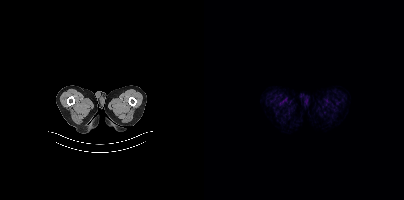
{"modality":"PSMA PET/CT","view":"axial","tracer":"[18F]PSMA-1007","image_size":[404,200],"boxes_on":"pet_panel","coord_format":"x0,y0,x1,y1","psma_avid_lesions":false}